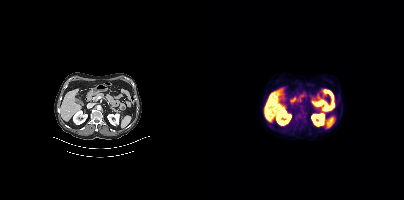
Left: CT. Right: PSMA PET, same axial level, 18F-PSMA tracer. Acquired on Siemens Biograph mCT Flow 20. Slice 205 of 409. PET matrix 200×200, 4.1 mm in-plane voxel size. This slice has no annotated PSMA-avid lesion.